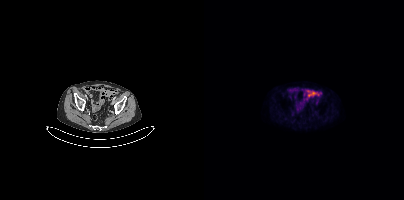
No PSMA-avid tumor lesions on this slice.
modality: PSMA PET/CT | tracer: [18F]PSMA-1007 | view: axial